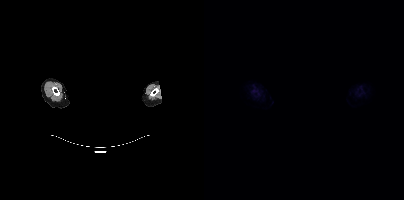
Technique: Left: CT. Right: PSMA PET, same axial level, 18F-PSMA tracer. PET matrix 200×200, 4.1 mm in-plane voxel size.
Note: Facial anatomy redacted by setting a rectangular region of the head to black.
Findings: This slice has no annotated PSMA-avid lesion.